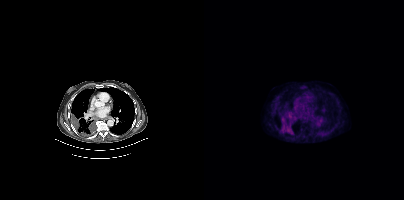
{"modality":"PSMA PET/CT","view":"axial","tracer":"[18F]PSMA-1007","image_size":[404,200],"boxes_on":"pet_panel","coord_format":"x0,y0,x1,y1","lesion_bboxes":[[287,129,291,133],[286,111,291,114]]}